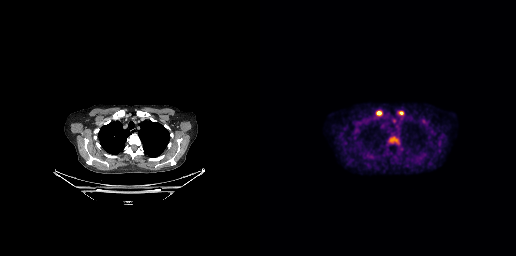
modality: PSMA PET/CT | tracer: 18F-PSMA | view: axial | PET matrix: 256×256
Coordinates are pixels of the whole 516×256 image, on the PET (right) panel. PSMA-avid tumor lesion bounding boxes (x0, y0)-(x1, y1): (388, 136)-(398, 142); (376, 111)-(381, 115); (399, 111)-(403, 114).